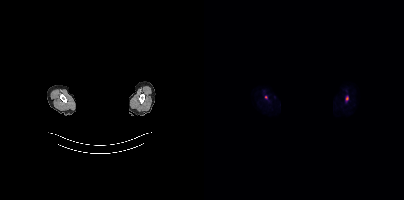
{"modality":"PSMA PET/CT","view":"axial","tracer":"18F-PSMA","image_size":[404,200],"boxes_on":"pet_panel","coord_format":"x0,y0,x1,y1","lesion_bboxes":[[346,96,348,100]],"small_foci_centers":[[265,96]],"de-identification":"head region blacked out before release"}